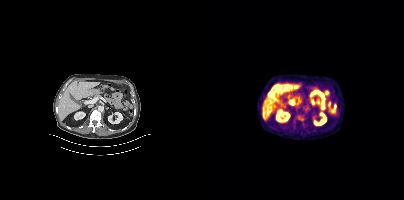
{"modality":"PSMA PET/CT","view":"axial","tracer":"18F-PSMA","image_size":[404,200],"boxes_on":"pet_panel","coord_format":"x0,y0,x1,y1","psma_avid_lesions":false}